deidentification: face masked with black rectangle | modality: PSMA PET/CT | tracer: [18F]PSMA-1007 | view: axial | PET matrix: 200×200
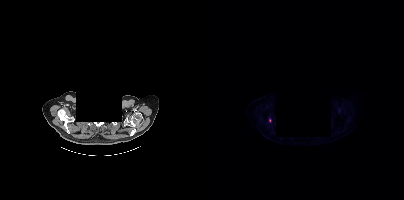
Coordinates are pixels of the whole 404×200 image, on the PET (right) panel. Small PSMA-avid focus (2 to 4 PET voxels across) near (center x, center y): (269, 120).